- Two-panel axial: CT | PSMA PET, [18F]PSMA-1007 tracer
- acquired on Siemens Biograph mCT Flow 20
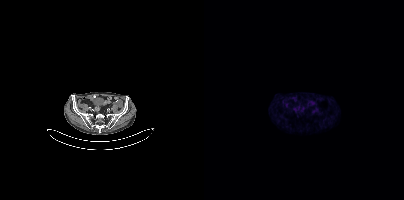
Findings: Negative for PSMA-avid disease on this slice.